modality: PSMA PET/CT | tracer: [18F]PSMA-1007 | view: axial | PET matrix: 200×200
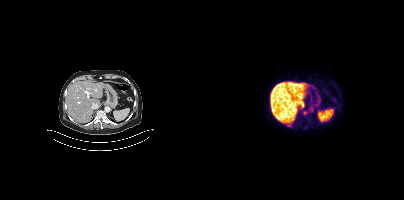
Coordinates are pixels of the whole 404×200 image, on the PET (right) panel. Small PSMA-avid foci (2 to 4 PET voxels across) near (center x, center y): (304, 112); (287, 125).